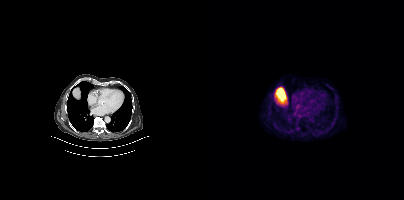
{"modality":"PSMA PET/CT","view":"axial","tracer":"18F","image_size":[404,200],"boxes_on":"pet_panel","coord_format":"x0,y0,x1,y1","psma_avid_lesions":false}